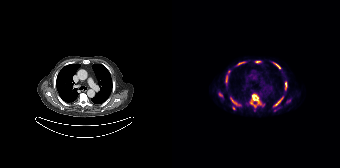
{"image_size":[340,168],"boxes_on":"pet_panel","coord_format":"x0,y0,x1,y1","partial":true,"lesion_bboxes":[[250,94,261,107],[273,97,283,106],[230,97,240,105],[225,75,227,83],[285,82,287,90],[273,62,280,68],[238,62,244,64]],"small_foci_centers":[[229,71],[257,61],[220,95],[233,108]],"modality":"PSMA PET/CT","view":"axial","tracer":"18F"}